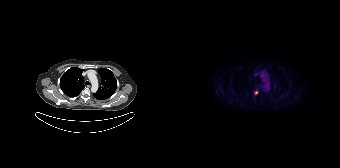
Two-panel axial: CT | PSMA PET, 18F-PSMA tracer. Acquired on Siemens Biograph 64-4R TruePoint. Slice 124 of 165. PET matrix 168×168, 4.1 mm in-plane voxel size. Coordinates are pixels of the whole 340×168 image, on the PET (right) panel. PSMA-avid tumor lesion bounding box (x1, y1, x2, y2): x1=254 y1=90 x2=258 y2=94.